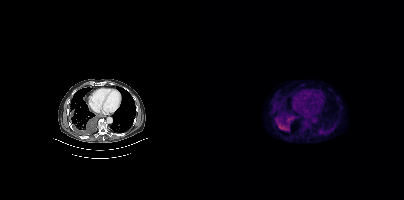
Findings: Coordinates are pixels of the whole 404×200 image, on the PET (right) panel. PSMA-avid tumor lesion bounding boxes (x0, y0)-(x1, y1): (276, 119)-(287, 130) | (288, 115)-(294, 121).
Technique: Left: CT. Right: PSMA PET, same axial level, 18F tracer.